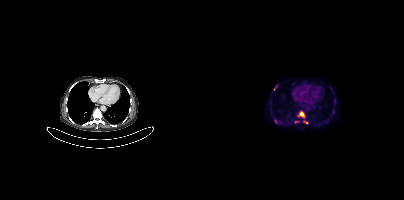
modality: PSMA PET/CT | tracer: 18F-PSMA | view: axial
Coordinates are pixels of the whole 404×200 image, on the PET (right) panel. PSMA-avid tumor lesion bounding boxes (x0,y0,x1,y1): [298,111,305,118]; [274,119,280,124]; [303,120,308,123]; [274,85,277,90]. Small PSMA-avid foci (2 to 4 PET voxels across) near (center x, center y): (296, 121); (333, 111).